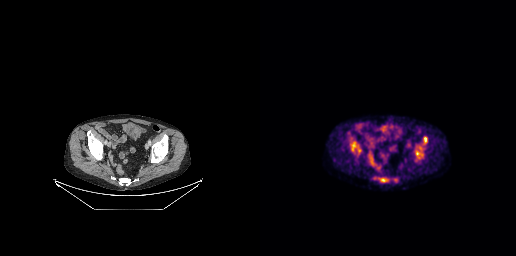
Coordinates are pixels of the whole 516×256 image, on the PET (right) panel. (showing 3 of 4 foci) PSMA-avid tumor lesion bounding boxes (x0, y0)-(x1, y1): (415, 136)-(427, 157) / (350, 141)-(361, 153) / (379, 178)-(388, 182).